modality: PSMA PET/CT | tracer: 18F-PSMA | view: axial
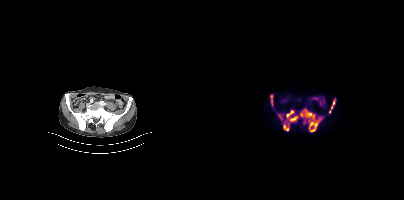
Coordinates are pixels of the whole 404×200 image, on the PET (right) panel. (showing 6 of 7 foci) PSMA-avid tumor lesion bounding boxes (x1, y1, x2, y2): x1=300 y1=108 x2=323 y2=131 / x1=286 y1=110 x2=298 y2=121 / x1=329 y1=98 x2=336 y2=113 / x1=283 y1=123 x2=289 y2=131 / x1=270 y1=95 x2=272 y2=105 / x1=279 y1=115 x2=282 y2=119.